redaction: rectangular block over head set to black | modality: PSMA PET/CT | tracer: 18F-PSMA | view: axial | PET matrix: 200×200
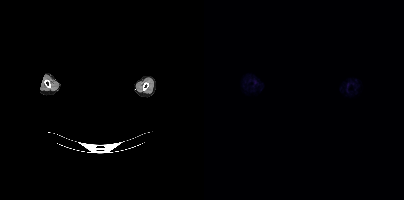
No tumor lesions annotated on this slice.